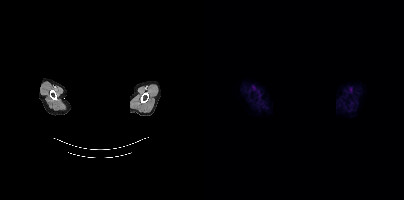
{"modality":"PSMA PET/CT","view":"axial","tracer":"18F-PSMA","image_size":[404,200],"boxes_on":"pet_panel","coord_format":"x0,y0,x1,y1","psma_avid_lesions":false,"redaction":"head region blanked (face removed)"}